Technique: Left: CT. Right: PSMA PET, same axial level, 68Ga-PSMA tracer. PET matrix 168×168, 4.1 mm in-plane voxel size.
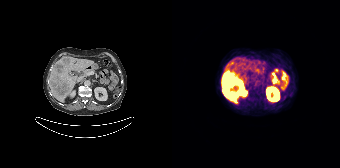
Findings: Coordinates are pixels of the whole 340×168 image, on the PET (right) panel. PSMA-avid tumor lesion bounding box (x0, y0)-(x1, y1): (222, 71)-(242, 102).